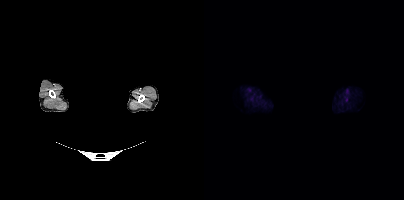
{"modality":"PSMA PET/CT","view":"axial","tracer":"18F-PSMA","image_size":[404,200],"boxes_on":"pet_panel","coord_format":"x0,y0,x1,y1","de-identification":"face masked with black rectangle","psma_avid_lesions":false}